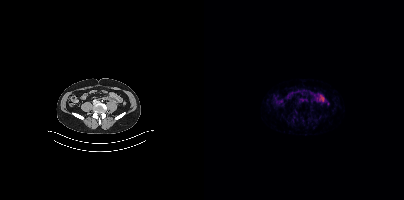
Negative for PSMA-avid disease on this slice. Paired axial CT (left) and PSMA PET (right), 68Ga-PSMA tracer. Acquired on Siemens Biograph mCT Flow 20. Slice 132 of 411.